modality: PSMA PET/CT | tracer: [68Ga]Ga-PSMA-11 | view: axial | PET matrix: 168×168
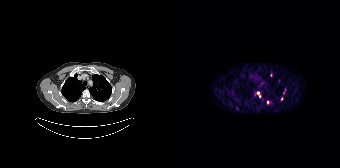
Coordinates are pixels of the whole 340×168 image, on the PET (right) panel. (showing 6 of 9 foci) Small PSMA-avid foci (2 to 4 PET voxels across) near (center x, center y): (268, 102), (258, 93), (237, 108), (281, 98), (283, 92), (259, 96).